Paired axial CT (left) and PSMA PET (right), 68Ga-PSMA tracer. Slice 144 of 373.
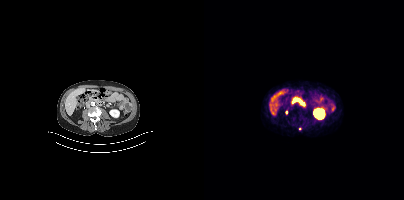
Coordinates are pixels of the whole 404×200 image, on the PET (right) panel. PSMA-avid tumor lesion bounding boxes:
| # | x0 | y0 | x1 | y1 |
|---|---|---|---|---|
| 1 | 292 | 100 | 296 | 103 |
Small PSMA-avid foci (2 to 4 PET voxels across) near (center x, center y): (286, 112); (299, 128).